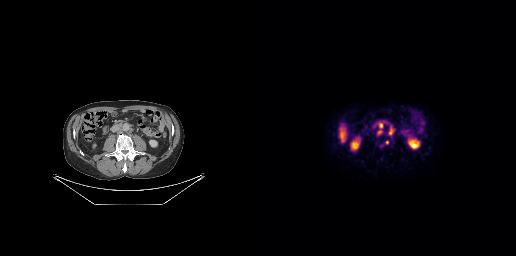
{"modality":"PSMA PET/CT","view":"axial","tracer":"18F","image_size":[516,256],"boxes_on":"pet_panel","coord_format":"x0,y0,x1,y1","lesion_bboxes":[[389,125,393,134],[379,122,383,128],[378,130,381,134]],"small_foci_centers":[[387,142]]}